Paired axial CT (left) and PSMA PET (right), [18F]PSMA-1007 tracer. Slice position z = -1273 mm. PET matrix 200×200, 4.1 mm in-plane voxel size.
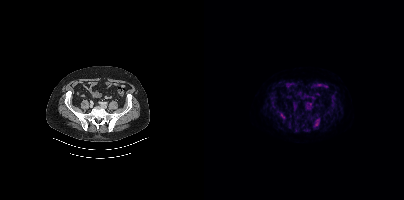
Coordinates are pixels of the whole 404×200 image, on the PET (right) panel. PSMA-avid tumor lesion bounding boxes:
| # | x0 | y0 | x1 | y1 |
|---|---|---|---|---|
| 1 | 313 | 119 | 319 | 128 |
| 2 | 280 | 113 | 285 | 119 |
| 3 | 331 | 96 | 335 | 100 |
| 4 | 314 | 113 | 318 | 117 |
Small PSMA-avid foci (2 to 4 PET voxels across) near (center x, center y): (325, 112); (272, 105); (332, 105).